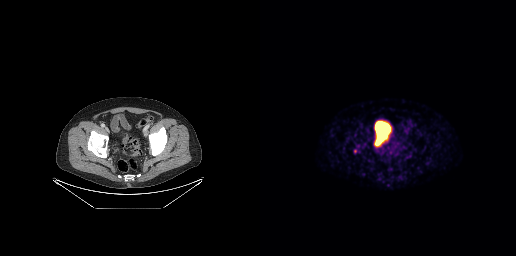
Technique: Left: CT. Right: PSMA PET, same axial level, [68Ga]Ga-PSMA-11 tracer. slice 60 of 263. PET matrix 256×256, 2.7 mm in-plane voxel size.
Findings: This slice has no annotated PSMA-avid lesion.